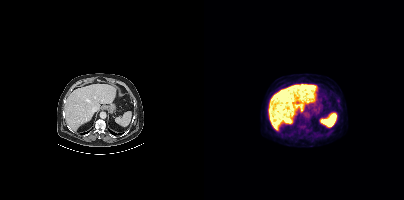
No tumor lesions annotated on this slice.